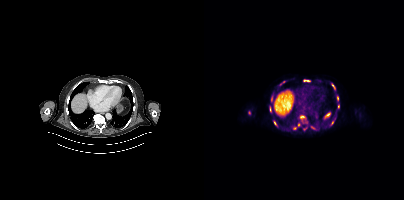
Coordinates are pixels of the whole 404×200 image, on the PET (right) panel. PSMA-avid tumor lesion bounding boxes (x1, y1, x2, y2): x1=304 y1=80 x2=309 y2=81 | x1=280 y1=81 x2=285 y2=84 | x1=332 y1=84 x2=335 y2=89 | x1=270 y1=106 x2=271 y2=112 | x1=271 y1=97 x2=272 y2=101 | x1=274 y1=121 x2=276 y2=125. Small PSMA-avid foci (2 to 4 PET voxels across) near (center x, center y): (294, 128) | (312, 127) | (338, 106) | (337, 98) | (298, 125) | (302, 116) | (305, 129) | (249, 112) | (332, 122).
modality: PSMA PET/CT | tracer: [18F]PSMA-1007 | view: axial | PET matrix: 200×200